Technique: Two-panel axial: CT | PSMA PET, 18F-PSMA tracer. PET matrix 200×200, 4.1 mm in-plane voxel size.
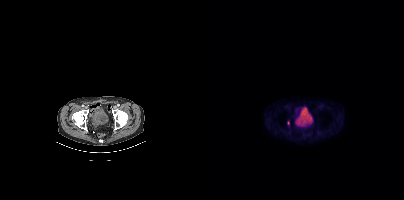
Findings: Coordinates are pixels of the whole 404×200 image, on the PET (right) panel. Small PSMA-avid focus (2 to 4 PET voxels across) near (center x, center y): (288, 122).